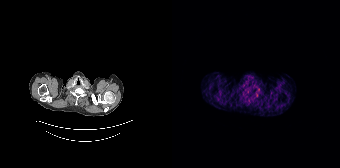
Findings: Only PSMA-avid lesion pieces thinner than 2 PET voxels on this slice (not listed).
- Paired axial CT (left) and PSMA PET (right), 68Ga-PSMA tracer
- acquired on Siemens Biograph 64-4R TruePoint